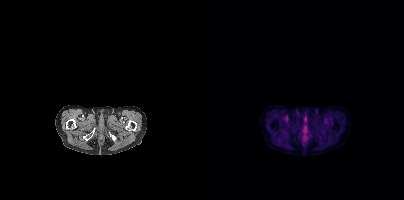
No tumor lesions annotated on this slice. Two-panel axial: CT | PSMA PET, [18F]PSMA-1007 tracer. Slice 42 of 389. PET matrix 200×200, 4.1 mm in-plane voxel size.